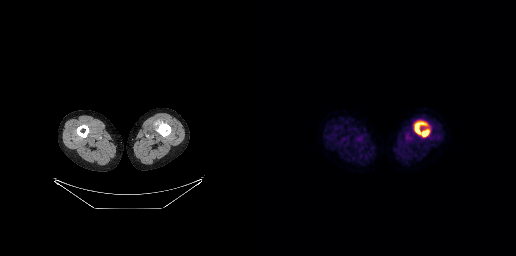
Coordinates are pixels of the whole 516×256 image, on the PET (right) panel. PSMA-avid tumor lesion bounding box (x1, y1, x2, y2): x1=414 y1=121 x2=429 y2=136.